Technique: Left: CT. Right: PSMA PET, same axial level, [18F]PSMA-1007 tracer. slice 169 of 395. PET matrix 200×200, 4.1 mm in-plane voxel size.
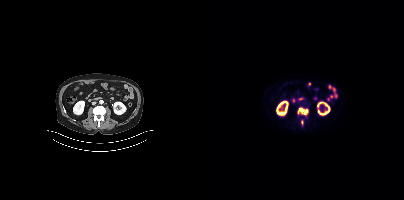
Findings: Coordinates are pixels of the whole 404×200 image, on the PET (right) panel. PSMA-avid tumor lesion bounding boxes (x0,y0,x1,y1): [297,107,308,115]; [301,120,303,124].